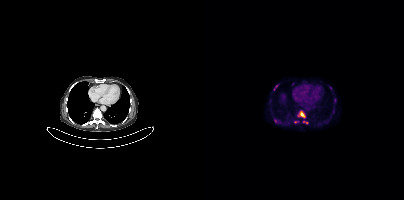
Left: CT. Right: PSMA PET, same axial level, 18F-PSMA tracer. Acquired on Siemens Biograph mCT Flow 20. PET matrix 200×200, 4.1 mm in-plane voxel size.
Coordinates are pixels of the whole 404×200 image, on the PET (right) panel. PSMA-avid tumor lesion bounding boxes (partial; 2 more foci not listed):
| # | x0 | y0 | x1 | y1 |
|---|---|---|---|---|
| 1 | 298 | 111 | 305 | 118 |
| 2 | 274 | 119 | 280 | 123 |
| 3 | 303 | 121 | 307 | 123 |
Small PSMA-avid foci (2 to 4 PET voxels across) near (center x, center y): (333, 112); (295, 121); (276, 86).